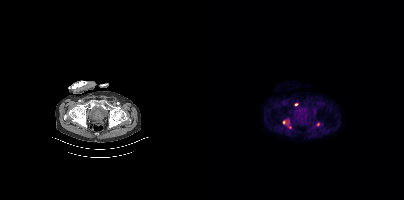
Coordinates are pixels of the whole 404×200 image, on the PET (right) panel. (showing 5 of 6 foci) PSMA-avid tumor lesion bounding boxes (x0, y0)-(x1, y1): (283, 120)-(289, 124) / (294, 103)-(298, 106) / (316, 122)-(319, 126). Small PSMA-avid foci (2 to 4 PET voxels across) near (center x, center y): (289, 127) / (295, 110).
modality: PSMA PET/CT | tracer: 18F | view: axial